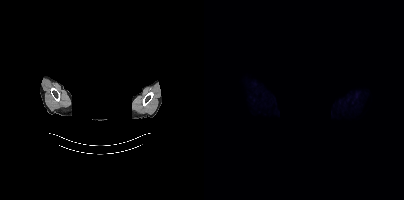
A rectangular block over the head has been blanked out for de-identification. Paired axial CT (left) and PSMA PET (right), [18F]PSMA-1007 tracer. Slice 375 of 421. No PSMA-avid tumor lesions on this slice.